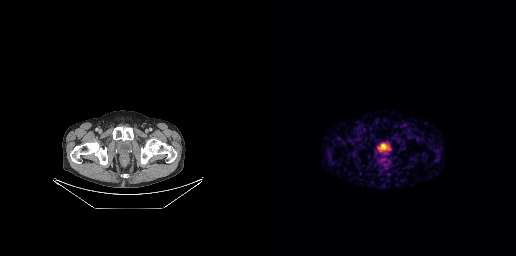
Two-panel axial: CT | PSMA PET, 68Ga-PSMA tracer. Acquired on GE Discovery 690. Slice 33 of 227. PET matrix 256×256, 2.7 mm in-plane voxel size. No PSMA-avid tumor lesions on this slice.